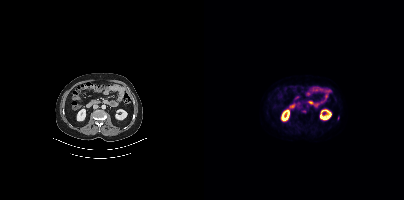
Only PSMA-avid lesion pieces thinner than 2 PET voxels on this slice (not listed). Paired axial CT (left) and PSMA PET (right), [18F]PSMA-1007 tracer. Slice position z = -1290 mm.